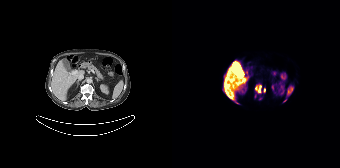
Coordinates are pixels of the whole 340×168 image, on the PET (right) panel. PSMA-avid tumor lesion bounding boxes (x0, y0)-(x1, y1): (255, 83)-(261, 97); (263, 88)-(265, 92). Small PSMA-avid focus (2 to 4 PET voxels across) near (center x, center y): (260, 98).